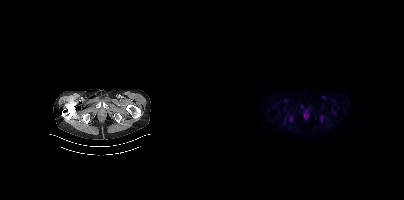
modality: PSMA PET/CT | tracer: 18F | view: axial | PET matrix: 200×200
No PSMA-avid tumor lesions on this slice.